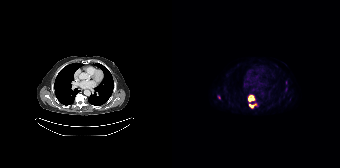
Coordinates are pixels of the whole 340×168 image, on the PET (right) panel. PSMA-avid tumor lesion bounding box (x0, y0)-(x1, y1): (248, 94)-(257, 108). Small PSMA-avid focus (2 to 4 PET voxels across) near (center x, center y): (219, 97).